Two-panel axial: CT | PSMA PET, 18F tracer. Slice position z = -1030 mm. PET matrix 200×200, 4.1 mm in-plane voxel size.
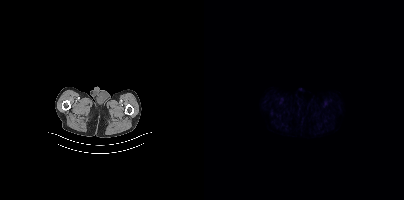
No PSMA-avid tumor lesions on this slice.